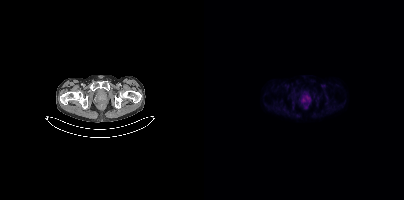
- Left: CT. Right: PSMA PET, same axial level, [18F]PSMA-1007 tracer
- acquired on Siemens Biograph mCT Flow 20
- slice 55 of 427
Findings: Coordinates are pixels of the whole 404×200 image, on the PET (right) panel. PSMA-avid tumor lesion bounding boxes (x0, y0)-(x1, y1): (301, 98)-(305, 101) | (306, 95)-(310, 99).